modality: PSMA PET/CT | tracer: 68Ga | view: axial
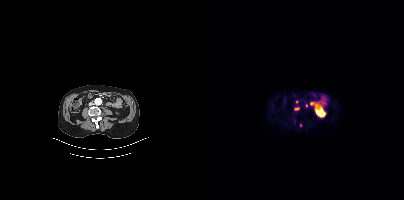
Coordinates are pixels of the whole 404×200 image, on the PET (right) panel. PSMA-avid tumor lesion bounding box (x0, y0)-(x1, y1): (295, 108)-(299, 109). Small PSMA-avid foci (2 to 4 PET voxels across) near (center x, center y): (300, 125); (306, 105); (296, 101).